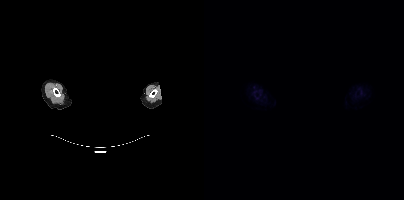
{"image_size":[404,200],"boxes_on":"pet_panel","coord_format":"x0,y0,x1,y1","psma_avid_lesions":false,"deidentification":"facial region redacted","modality":"PSMA PET/CT","view":"axial","tracer":"[18F]PSMA-1007"}